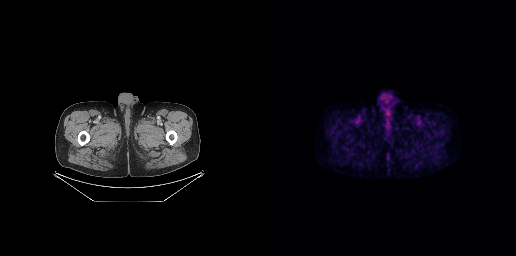
This slice has no annotated PSMA-avid lesion.